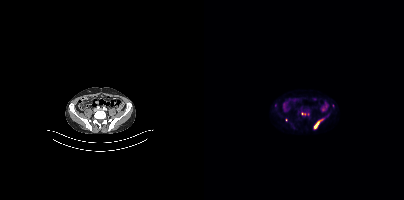
Technique: Left: CT. Right: PSMA PET, same axial level, [18F]PSMA-1007 tracer. acquired on Siemens Biograph mCT Flow 20. slice position z = -742 mm.
Findings: Coordinates are pixels of the whole 404×200 image, on the PET (right) panel. (showing 2 of 4 foci) PSMA-avid tumor lesion bounding box (x1, y1, x2, y2): x1=314 y1=119 x2=322 y2=128. Small PSMA-avid focus (2 to 4 PET voxels across) near (center x, center y): (286, 120).